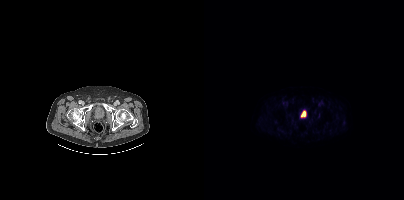
Left: CT. Right: PSMA PET, same axial level, [18F]PSMA-1007 tracer. Acquired on Siemens Biograph mCT Flow 20. Slice 44 of 423. PET matrix 200×200, 4.1 mm in-plane voxel size. This slice has no annotated PSMA-avid lesion.